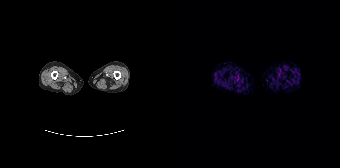
{"modality":"PSMA PET/CT","view":"axial","tracer":"[68Ga]Ga-PSMA-11","image_size":[340,168],"boxes_on":"pet_panel","coord_format":"x0,y0,x1,y1","psma_avid_lesions":false}